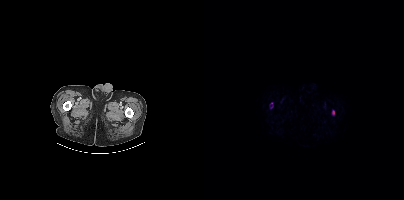
Coordinates are pixels of the whole 404×200 image, on the PET (right) panel. PSMA-avid tumor lesion bounding box (x1, y1, x2, y2): x1=332 y1=110 x2=334 y2=115. Small PSMA-avid foci (2 to 4 PET voxels across) near (center x, center y): (271, 107) | (271, 103).